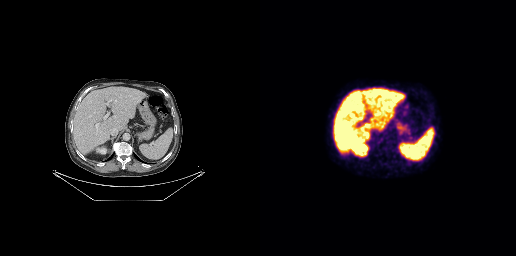
Technique: Left: CT. Right: PSMA PET, same axial level, [18F]PSMA-1007 tracer. acquired on GE Discovery 690. PET matrix 256×256, 2.7 mm in-plane voxel size.
Findings: No tumor lesions annotated on this slice.